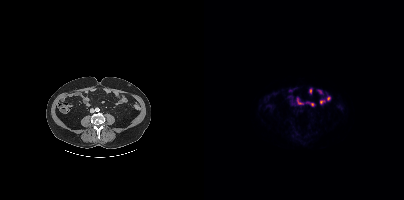
No tumor lesions annotated on this slice. Two-panel axial: CT | PSMA PET, 18F tracer. PET matrix 200×200, 4.1 mm in-plane voxel size.